modality: PSMA PET/CT | tracer: [68Ga]Ga-PSMA-11 | view: axial
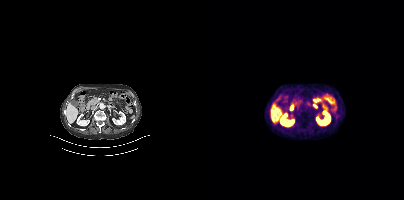
Negative for PSMA-avid disease on this slice.